- Two-panel axial: CT | PSMA PET, [68Ga]Ga-PSMA-11 tracer
- acquired on GE Discovery 690
- PET matrix 256×256, 2.7 mm in-plane voxel size
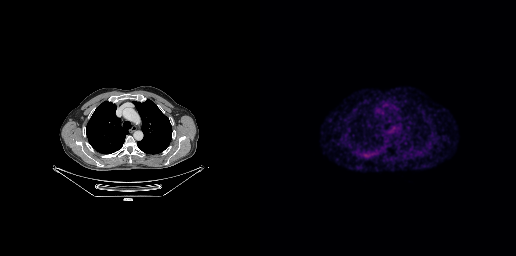
Findings: No tumor lesions annotated on this slice.